Technique: Two-panel axial: CT | PSMA PET, [18F]PSMA-1007 tracer. acquired on Siemens Biograph mCT Flow 20. slice position z = -871 mm. PET matrix 200×200, 4.1 mm in-plane voxel size.
Note: The face region was removed for patient privacy by blanking a rectangle over the head.
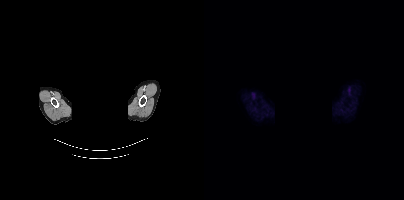
Findings: No tumor lesions annotated on this slice.